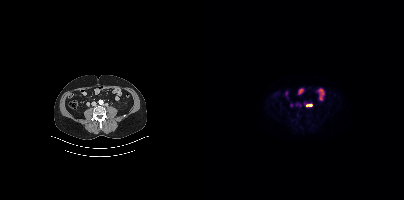
Coordinates are pixels of the whole 404×200 image, on the PET (right) panel. PSMA-avid tumor lesion bounding box (x0,y0,x1,y1): [306,104,312,106].